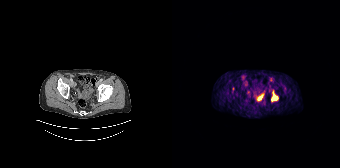
Left: CT. Right: PSMA PET, same axial level, 68Ga tracer. Acquired on Siemens Biograph 64-4R TruePoint. Slice 59 of 195. Coordinates are pixels of the whole 340×168 image, on the PET (right) panel. (showing 1 of 2 foci) PSMA-avid tumor lesion bounding box (x0,y0,x1,y1): [272,92,277,100].